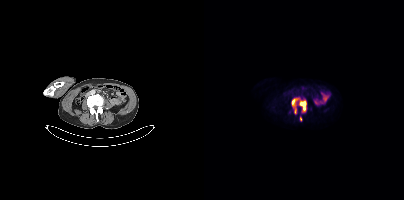
Coordinates are pixels of the whole 404×200 image, on the PET (right) panel. PSMA-avid tumor lesion bounding boxes (x0,y0,x1,y1): [291,99,306,114], [300,116,301,120]. Two-panel axial: CT | PSMA PET, [18F]PSMA-1007 tracer. Acquired on Siemens Biograph mCT Flow 20. Slice 161 of 409.